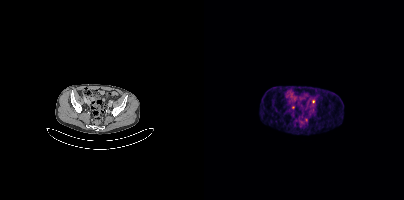
{"modality":"PSMA PET/CT","view":"axial","tracer":"68Ga-PSMA","image_size":[404,200],"boxes_on":"pet_panel","coord_format":"x0,y0,x1,y1","partial":true,"lesion_bboxes":[],"small_foci_centers":[[313,101]]}